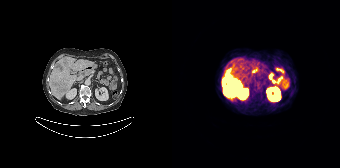
Findings: Coordinates are pixels of the whole 340×168 image, on the PET (right) panel. PSMA-avid tumor lesion bounding box (x0, y0)-(x1, y1): (222, 69)-(241, 97).
Technique: Two-panel axial: CT | PSMA PET, [68Ga]Ga-PSMA-11 tracer. acquired on Siemens Biograph 64-4R TruePoint.